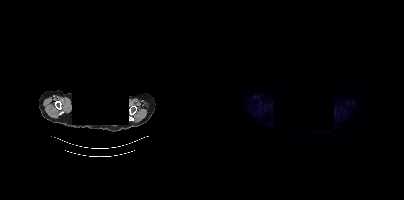
{"image_size":[404,200],"boxes_on":"pet_panel","coord_format":"x0,y0,x1,y1","psma_avid_lesions":false,"modality":"PSMA PET/CT","view":"axial","tracer":"[18F]PSMA-1007","redaction":"rectangular block over head set to black"}